Left: CT. Right: PSMA PET, same axial level, 18F tracer. Acquired on Siemens Biograph 64-4R TruePoint. Slice 111 of 165.
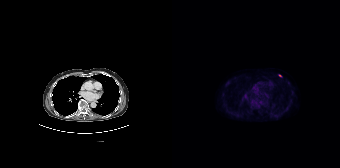
Coordinates are pixels of the whole 340×168 image, on the PET (right) panel. Small PSMA-avid focus (2 to 4 PET voxels across) near (center x, center y): (280, 75).